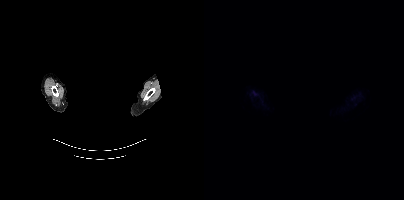
Privacy masking over the head, with the pixels inside a rectangle set to black.
This slice has no annotated PSMA-avid lesion.